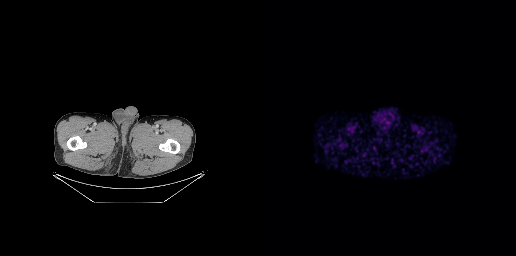
{"modality":"PSMA PET/CT","view":"axial","tracer":"18F","image_size":[516,256],"boxes_on":"pet_panel","coord_format":"x0,y0,x1,y1","psma_avid_lesions":false}